Left: CT. Right: PSMA PET, same axial level, 68Ga-PSMA tracer.
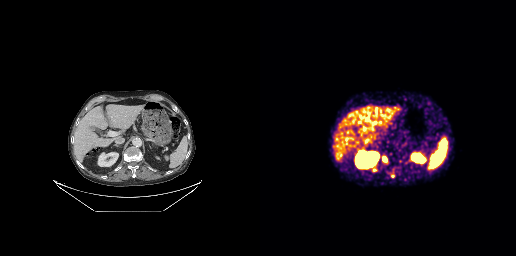
Coordinates are pixels of the whole 516×256 image, on the PET (right) panel. PSMA-avid tumor lesion bounding boxes (x0, y0)-(x1, y1): (388, 168)-(395, 178) | (382, 156)-(387, 161) | (372, 168)-(377, 171).